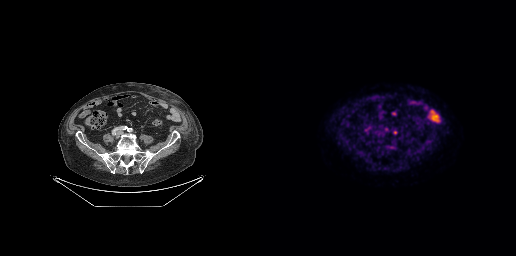
modality: PSMA PET/CT | tracer: 18F | view: axial
Coordinates are pixels of the whole 516×256 image, on the PET (right) panel. Small PSMA-avid focus (2 to 4 PET voxels across) near (center x, center y): (395, 132).